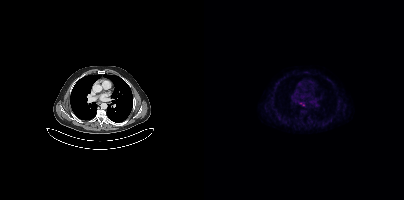
modality: PSMA PET/CT | tracer: 18F-PSMA | view: axial
Coordinates are pixels of the whole 404×200 image, on the PET (right) panel. PSMA-avid tumor lesion bounding box (x0, y0)-(x1, y1): (300, 102)-(304, 106).